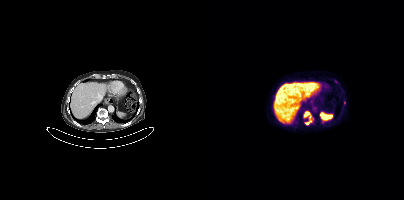
{"image_size":[404,200],"boxes_on":"pet_panel","coord_format":"x0,y0,x1,y1","lesion_bboxes":[[302,112,311,119],[305,120,311,124]],"modality":"PSMA PET/CT","view":"axial","tracer":"18F"}